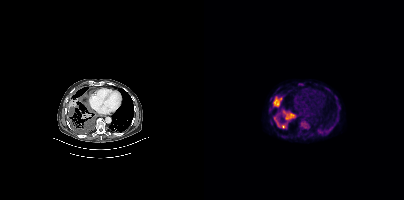
Technique: Left: CT. Right: PSMA PET, same axial level, 18F tracer. slice position z = -1178 mm. PET matrix 200×200, 4.1 mm in-plane voxel size.
Findings: Coordinates are pixels of the whole 404×200 image, on the PET (right) panel. PSMA-avid tumor lesion bounding boxes (x1, y1, x2, y2): x1=273 y1=97 x2=282 y2=107; x1=282 y1=110 x2=294 y2=120; x1=300 y1=120 x2=309 y2=128; x1=274 y1=117 x2=285 y2=128. Small PSMA-avid focus (2 to 4 PET voxels across) near (center x, center y): (319, 132).